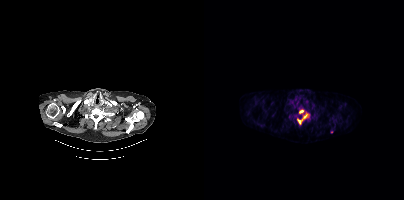
{"image_size":[404,200],"boxes_on":"pet_panel","coord_format":"x0,y0,x1,y1","lesion_bboxes":[[297,113,308,124],[299,109,303,113]],"modality":"PSMA PET/CT","view":"axial","tracer":"18F"}